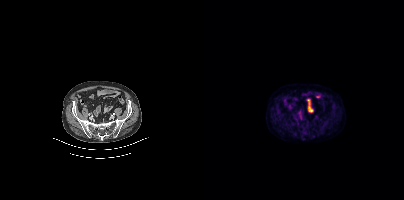
{"modality":"PSMA PET/CT","view":"axial","tracer":"18F","image_size":[404,200],"boxes_on":"pet_panel","coord_format":"x0,y0,x1,y1","psma_avid_lesions":false}